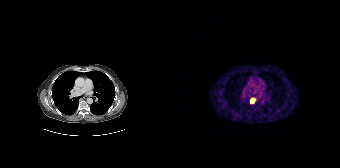
Coordinates are pixels of the whole 340×168 image, on the PET (right) panel. PSMA-avid tumor lesion bounding box (x0,y0,x1,y1): [251,98,254,102].